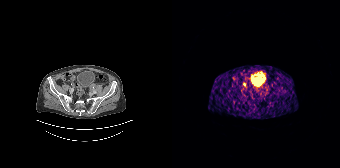
{"modality":"PSMA PET/CT","view":"axial","tracer":"68Ga-PSMA","image_size":[340,168],"boxes_on":"pet_panel","coord_format":"x0,y0,x1,y1","lesion_bboxes":[],"small_foci_centers":[[244,84]]}